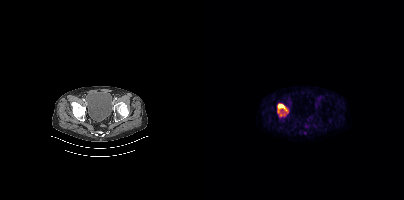
modality: PSMA PET/CT | tracer: 18F | view: axial | PET matrix: 200×200
Coordinates are pixels of the whole 404×200 image, on the PET (right) panel. PSMA-avid tumor lesion bounding box (x0,y0,x1,y1): [277,103,288,116].